Technique: Paired axial CT (left) and PSMA PET (right), 18F-PSMA tracer. acquired on Siemens Biograph mCT Flow 20.
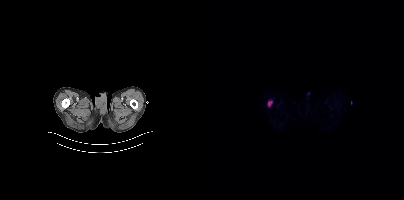
Findings: Coordinates are pixels of the whole 404×200 image, on the PET (right) panel. PSMA-avid tumor lesion bounding box (x1, y1, x2, y2): x1=268 y1=101 x2=272 y2=106.